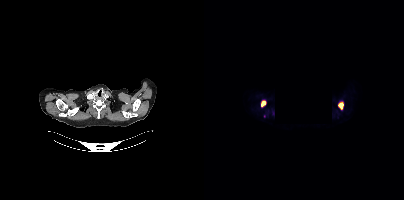
modality: PSMA PET/CT | tracer: 18F | view: axial | de-identification: rectangular block set to black
Coordinates are pixels of the whole 404×200 image, on the PET (right) panel. (showing 2 of 3 foci) PSMA-avid tumor lesion bounding boxes (x0, y0)-(x1, y1): (338, 102)-(343, 109) | (261, 100)-(266, 107).